Left: CT. Right: PSMA PET, same axial level, [18F]PSMA-1007 tracer. PET matrix 200×200, 4.1 mm in-plane voxel size. An anonymization step blacked out a rectangle over the head in this scan.
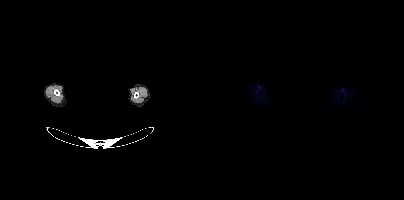
This slice has no annotated PSMA-avid lesion.